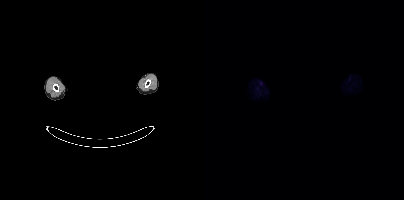
This slice has no annotated PSMA-avid lesion. Paired axial CT (left) and PSMA PET (right), 18F-PSMA tracer. Acquired on Siemens Biograph mCT Flow 20. Slice position z = -838 mm. Facial anatomy redacted by setting a rectangular region of the head to black.